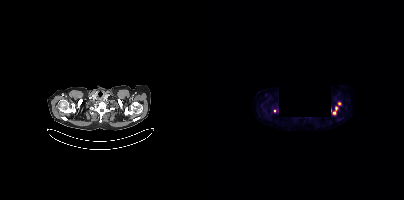
A rectangular region was set to black for de-identification.
Coordinates are pixels of the whole 404×200 image, on the PET (right) panel. PSMA-avid tumor lesion bounding box (x1, y1, x2, y2): x1=333 y1=107 x2=337 y2=114. Small PSMA-avid foci (2 to 4 PET voxels across) near (center x, center y): (275, 110) / (339, 103).